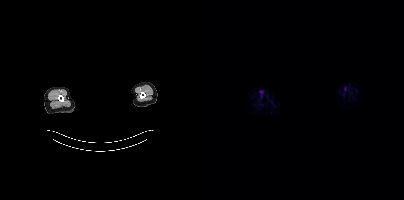
Facial anatomy redacted by setting a rectangular region of the head to black. Left: CT. Right: PSMA PET, same axial level, 18F tracer. Acquired on Siemens Biograph mCT Flow 20. Slice position z = -1030 mm. No tumor lesions annotated on this slice.